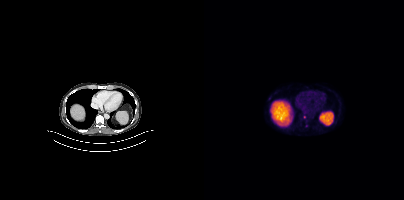
Left: CT. Right: PSMA PET, same axial level, 18F tracer. Coordinates are pixels of the whole 404×200 image, on the PET (right) panel. Small PSMA-avid focus (2 to 4 PET voxels across) near (center x, center y): (304, 116).